modality: PSMA PET/CT | tracer: [18F]PSMA-1007 | view: axial
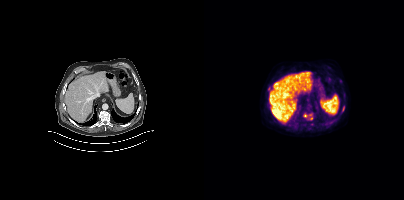
Coordinates are pixels of the whole 404×200 image, on the PET (right) panel. (showing 3 of 4 foci) PSMA-avid tumor lesion bounding boxes (x1, y1, x2, y2): x1=304 y1=114 x2=311 y2=119; x1=268 y1=86 x2=271 y2=91; x1=342 y1=106 x2=344 y2=111.